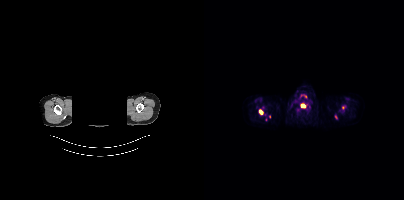
Findings: Coordinates are pixels of the whole 404×200 image, on the PET (right) panel. (showing 2 of 4 foci) PSMA-avid tumor lesion bounding boxes (x1, y1, x2, y2): x1=259 y1=109 x2=263 y2=114; x1=301 y1=104 x2=305 y2=107.
Technique: Paired axial CT (left) and PSMA PET (right), [18F]PSMA-1007 tracer.
Note: Face de-identified by blanking a block of the head.